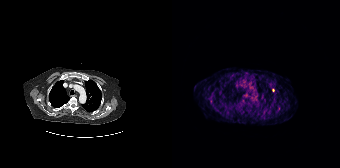
modality: PSMA PET/CT | tracer: [68Ga]Ga-PSMA-11 | view: axial | PET matrix: 168×168
Only PSMA-avid lesion pieces thinner than 2 PET voxels on this slice (not listed).